modality: PSMA PET/CT | tracer: [18F]PSMA-1007 | view: axial
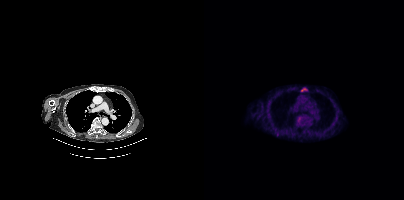
Only PSMA-avid lesion pieces thinner than 2 PET voxels on this slice (not listed).